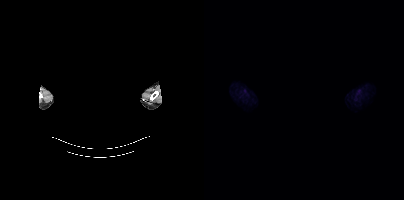
This slice has no annotated PSMA-avid lesion. Left: CT. Right: PSMA PET, same axial level, 18F tracer. PET matrix 200×200, 4.1 mm in-plane voxel size. Privacy masking over the head, with the pixels inside a rectangle set to black.